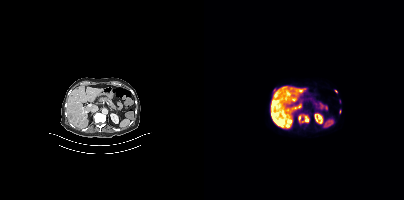
Technique: Two-panel axial: CT | PSMA PET, 18F-PSMA tracer. PET matrix 200×200, 4.1 mm in-plane voxel size.
Findings: Coordinates are pixels of the whole 404×200 image, on the PET (right) panel. (showing 7 of 9 foci) PSMA-avid tumor lesion bounding boxes (x0,y0,x1,y1): [271,113,279,123], [298,88,303,92], [287,90,291,94]. Small PSMA-avid foci (2 to 4 PET voxels across) near (center x, center y): (306, 120), (336, 91), (339, 111), (299, 118).